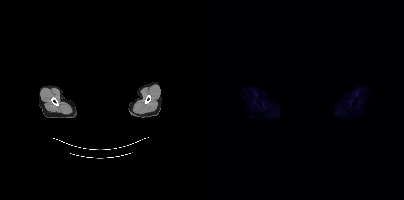
- Left: CT. Right: PSMA PET, same axial level, 68Ga tracer
- slice position z = -423 mm
- head region blanked for anonymization (face removed)
Findings: This slice has no annotated PSMA-avid lesion.